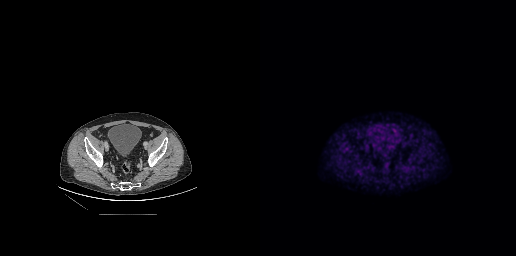
No tumor lesions annotated on this slice.